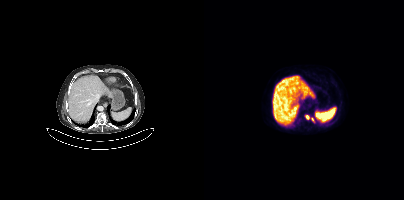
Coordinates are pixels of the whole 404×200 image, on the PET (right) panel. Small PSMA-avid foci (2 to 4 PET voxels across) near (center x, center y): (307, 117) / (312, 119). Paired axial CT (left) and PSMA PET (right), 18F tracer. Acquired on Siemens Biograph mCT Flow 20. PET matrix 200×200, 4.1 mm in-plane voxel size.